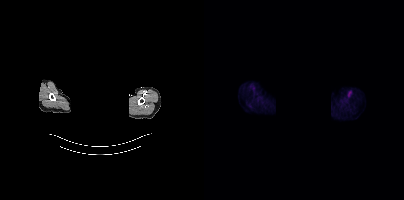
modality: PSMA PET/CT | tracer: 18F-PSMA | view: axial | redaction: head region blacked out before release
No tumor lesions annotated on this slice.